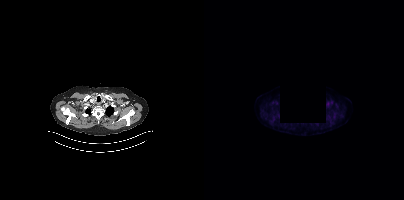
This slice has no annotated PSMA-avid lesion. A rectangular region was set to black for de-identification. Left: CT. Right: PSMA PET, same axial level, 18F tracer. Acquired on Siemens Biograph mCT Flow 20.